Two-panel axial: CT | PSMA PET, 18F tracer. Slice position z = -1196 mm. PET matrix 200×200, 4.1 mm in-plane voxel size.
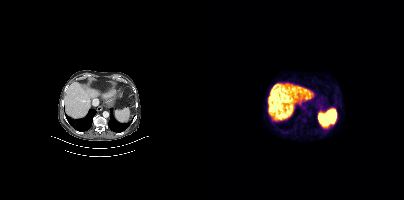
Negative for PSMA-avid disease on this slice.